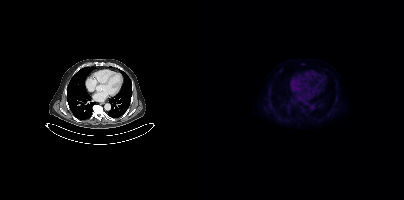
Paired axial CT (left) and PSMA PET (right), 18F-PSMA tracer. Slice position z = -525 mm. Negative for PSMA-avid disease on this slice.